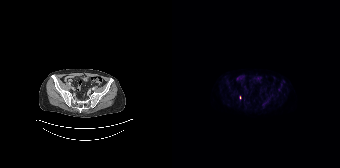
{"modality":"PSMA PET/CT","view":"axial","tracer":"[18F]PSMA-1007","image_size":[340,168],"boxes_on":"pet_panel","coord_format":"x0,y0,x1,y1","partial":true,"lesion_bboxes":[[239,95,241,99]]}